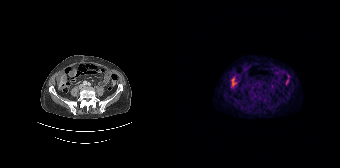
{"image_size":[340,168],"boxes_on":"pet_panel","coord_format":"x0,y0,x1,y1","lesion_bboxes":[[230,80,235,86]],"modality":"PSMA PET/CT","view":"axial","tracer":"[68Ga]Ga-PSMA-11"}